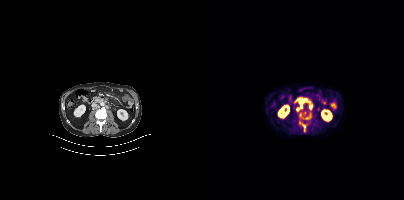
Two-panel axial: CT | PSMA PET, [18F]PSMA-1007 tracer. Acquired on Siemens Biograph mCT Flow 20. Slice 169 of 405. PET matrix 200×200, 4.1 mm in-plane voxel size.
Coordinates are pixels of the whole 404×200 image, on the PET (right) panel. PSMA-avid tumor lesion bounding boxes (partial; 5 more foci not listed):
| # | x0 | y0 | x1 | y1 |
|---|---|---|---|---|
| 1 | 299 | 99 | 307 | 103 |
| 2 | 302 | 124 | 305 | 131 |
Small PSMA-avid foci (2 to 4 PET voxels across) near (center x, center y): (301, 106); (298, 108); (307, 117); (309, 105).